Technique: Paired axial CT (left) and PSMA PET (right), 18F-PSMA tracer. acquired on Siemens Biograph mCT Flow 20.
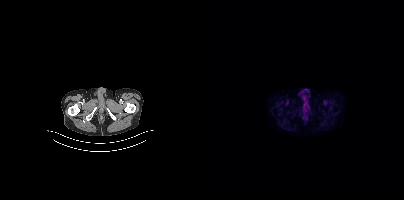
Findings: No PSMA-avid tumor lesions on this slice.